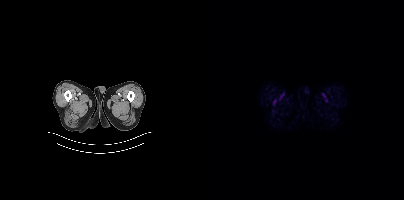
{"modality":"PSMA PET/CT","view":"axial","tracer":"18F-PSMA","image_size":[404,200],"boxes_on":"pet_panel","coord_format":"x0,y0,x1,y1","psma_avid_lesions":false}